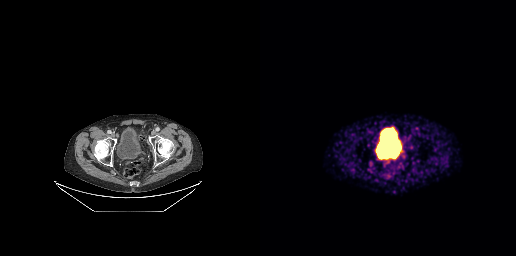
Coordinates are pixels of the whole 516×256 image, on the PET (right) panel. PSMA-avid tumor lesion bounding box (x0,y0,x1,y1): [389,155,397,158].